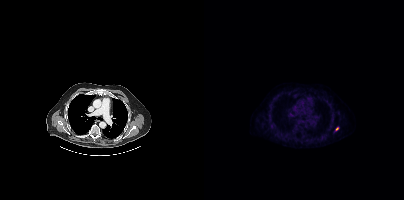
{"modality":"PSMA PET/CT","view":"axial","tracer":"18F-PSMA","image_size":[404,200],"boxes_on":"pet_panel","coord_format":"x0,y0,x1,y1","lesion_bboxes":[],"small_foci_centers":[[337,128]]}